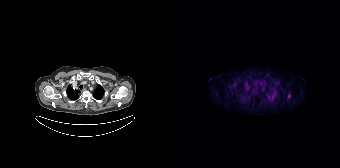
- Two-panel axial: CT | PSMA PET, 18F-PSMA tracer
Findings: Coordinates are pixels of the whole 340×168 image, on the PET (right) panel. PSMA-avid tumor lesion bounding box (x0,y0,x1,y1): [288,94,290,98].